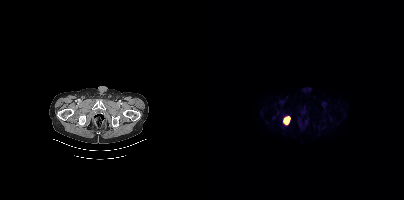
Coordinates are pixels of the whole 404×200 image, on the PET (right) panel. PSMA-avid tumor lesion bounding boxes:
| # | x0 | y0 | x1 | y1 |
|---|---|---|---|---|
| 1 | 284 | 117 | 289 | 124 |
Left: CT. Right: PSMA PET, same axial level, 18F tracer. Slice 61 of 405.